- Paired axial CT (left) and PSMA PET (right), [18F]PSMA-1007 tracer
- slice position z = -428 mm
- PET matrix 200×200, 4.1 mm in-plane voxel size
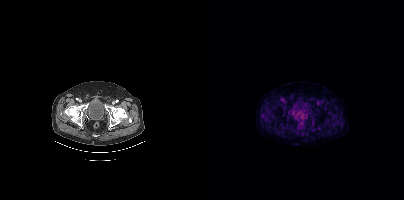
Findings: This slice has no annotated PSMA-avid lesion.